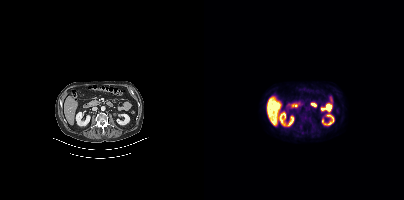
Negative for PSMA-avid disease on this slice. Paired axial CT (left) and PSMA PET (right), 18F tracer. Acquired on Siemens Biograph mCT Flow 20.